Two-panel axial: CT | PSMA PET, 18F-PSMA tracer. Acquired on Siemens Biograph mCT Flow 20.
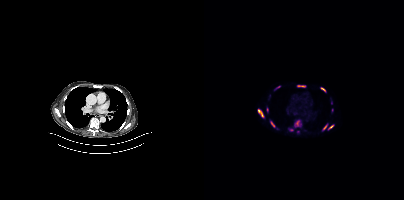
Coordinates are pixels of the whole 404×200 image, on the PET (right) panel. PSMA-avid tumor lesion bounding boxes (partial; 2 more foci not listed):
| # | x0 | y0 | x1 | y1 |
|---|---|---|---|---|
| 1 | 257 | 109 | 263 | 117 |
| 2 | 297 | 85 | 305 | 87 |
| 3 | 328 | 125 | 333 | 130 |
| 4 | 322 | 125 | 327 | 130 |
| 5 | 271 | 121 | 274 | 127 |
| 6 | 321 | 87 | 325 | 91 |
| 7 | 276 | 86 | 280 | 88 |
Small PSMA-avid foci (2 to 4 PET voxels across) near (center x, center y): (267, 109); (297, 122); (291, 129).